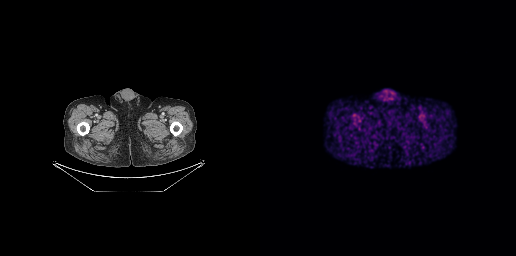
{"image_size":[516,256],"boxes_on":"pet_panel","coord_format":"x0,y0,x1,y1","psma_avid_lesions":false,"modality":"PSMA PET/CT","view":"axial","tracer":"[68Ga]Ga-PSMA-11"}